modality: PSMA PET/CT | tracer: 68Ga-PSMA | view: axial
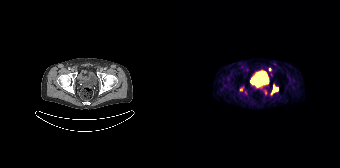
Coordinates are pixels of the whole 340×168 image, on the PET (right) panel. PSMA-avid tumor lesion bounding box (x0,y0,x1,y1): [273,86,278,91]. Small PSMA-avid foci (2 to 4 PET voxels across) near (center x, center y): (241, 89) (269, 69).